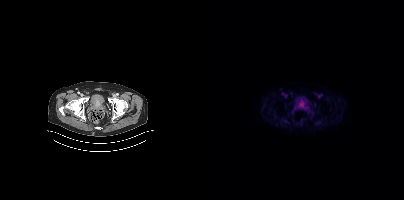
Coordinates are pixels of the whole 404×200 image, on the PET (right) panel. Small PSMA-avid focus (2 to 4 PET voxels across) near (center x, center y): (302, 106).
modality: PSMA PET/CT | tracer: 18F-PSMA | view: axial